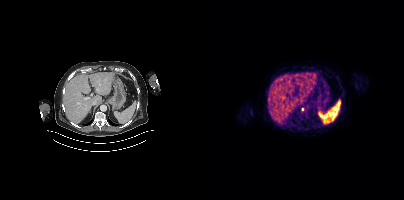
- Paired axial CT (left) and PSMA PET (right), [68Ga]Ga-PSMA-11 tracer
- acquired on Siemens Biograph mCT Flow 20
- PET matrix 200×200, 4.1 mm in-plane voxel size
Findings: Coordinates are pixels of the whole 404×200 image, on the PET (right) panel. Small PSMA-avid focus (2 to 4 PET voxels across) near (center x, center y): (302, 109).